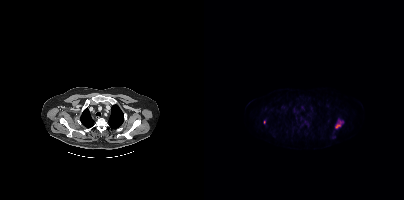
Coordinates are pixels of the whole 404×200 image, on the PET (right) panel. (showing 2 of 3 foci) PSMA-avid tumor lesion bounding box (x0, y0)-(x1, y1): (335, 119)-(343, 128). Small PSMA-avid focus (2 to 4 PET voxels across) near (center x, center y): (264, 122).